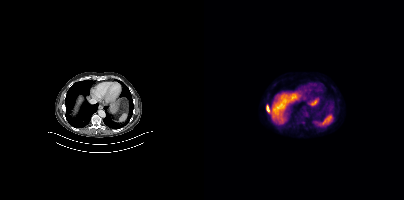
Technique: Left: CT. Right: PSMA PET, same axial level, 18F tracer. slice 247 of 415.
Findings: Coordinates are pixels of the whole 404×200 image, on the PET (right) panel. PSMA-avid tumor lesion bounding box (x0,y0,x1,y1): [266,106,269,111].